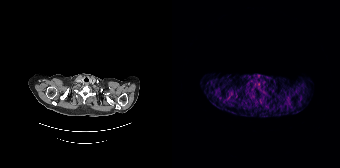
Two-panel axial: CT | PSMA PET, 68Ga tracer. Slice position z = -130 mm. This slice has no annotated PSMA-avid lesion.